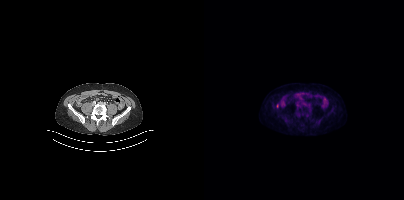
Only PSMA-avid lesion pieces thinner than 2 PET voxels on this slice (not listed). Paired axial CT (left) and PSMA PET (right), 18F tracer. Acquired on Siemens Biograph mCT Flow 20. Slice 144 of 429. PET matrix 200×200, 4.1 mm in-plane voxel size.